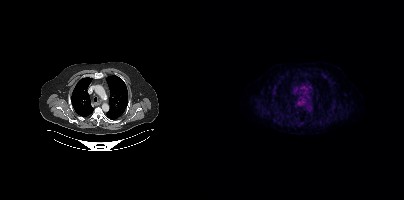
Negative for PSMA-avid disease on this slice.